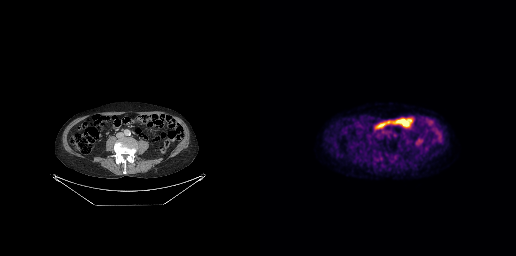
Left: CT. Right: PSMA PET, same axial level, 18F tracer. Acquired on GE Discovery 690. PET matrix 256×256, 2.7 mm in-plane voxel size. Only PSMA-avid lesion pieces thinner than 2 PET voxels on this slice (not listed).